Paired axial CT (left) and PSMA PET (right), [18F]PSMA-1007 tracer. Acquired on Siemens Biograph mCT Flow 20. PET matrix 200×200, 4.1 mm in-plane voxel size.
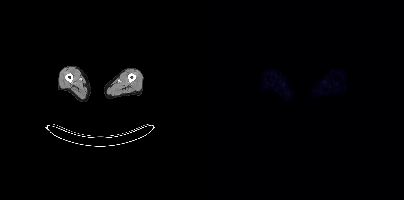
Negative for PSMA-avid disease on this slice.